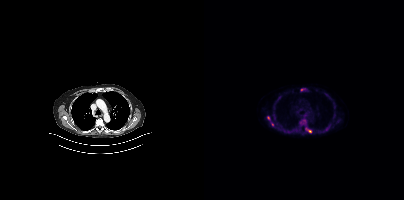
Coordinates are pixels of the whole 404×200 image, on the PET (right) panel. PSMA-avid tumor lesion bounding boxes (x0,y0,x1,y1): [300,119,306,124], [325,125,330,130], [305,127,311,132]. Small PSMA-avid foci (2 to 4 PET voxels across) near (center x, center y): (268, 117), (272, 124), (303, 89). Two-panel axial: CT | PSMA PET, 18F-PSMA tracer. Slice position z = -1077 mm. PET matrix 200×200, 4.1 mm in-plane voxel size.